Paired axial CT (left) and PSMA PET (right), 18F tracer.
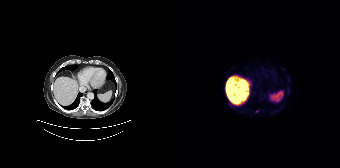
Coordinates are pixels of the whole 340×168 image, on the PET (right) panel. Small PSMA-avid focus (2 to 4 PET voxels across) near (center x, center y): (256, 111).